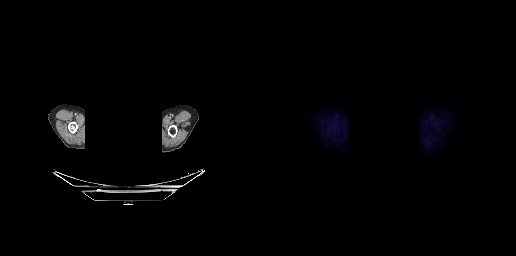
modality: PSMA PET/CT | tracer: 18F | view: axial | redaction: head region blanked (face removed)
Negative for PSMA-avid disease on this slice.